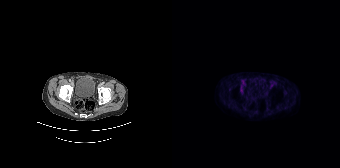
{"modality":"PSMA PET/CT","view":"axial","tracer":"18F-PSMA","image_size":[340,168],"boxes_on":"pet_panel","coord_format":"x0,y0,x1,y1","psma_avid_lesions":false}